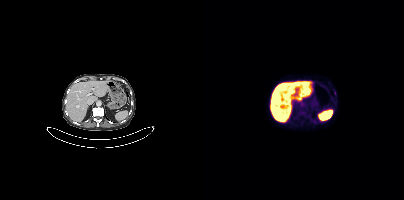
modality: PSMA PET/CT | tracer: [18F]PSMA-1007 | view: axial
No tumor lesions annotated on this slice.